Left: CT. Right: PSMA PET, same axial level, 68Ga tracer. Slice 273 of 403. PET matrix 200×200, 4.1 mm in-plane voxel size.
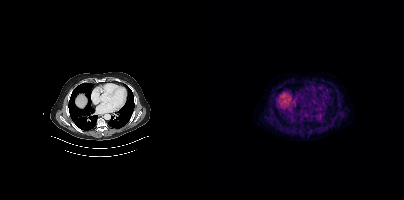
This slice has no annotated PSMA-avid lesion.